modality: PSMA PET/CT | tracer: 18F-PSMA | view: axial
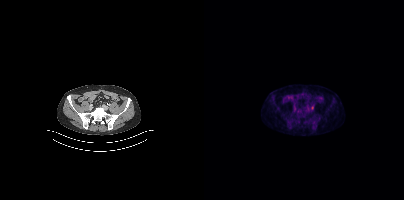
Coordinates are pixels of the whole 404×200 image, on the PET (right) panel. Small PSMA-avid focus (2 to 4 PET voxels across) near (center x, center y): (312, 107).